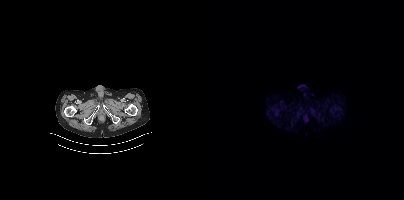
{"modality":"PSMA PET/CT","view":"axial","tracer":"18F-PSMA","image_size":[404,200],"boxes_on":"pet_panel","coord_format":"x0,y0,x1,y1","psma_avid_lesions":false}